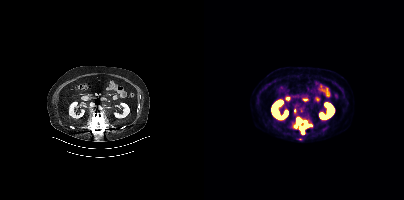
Left: CT. Right: PSMA PET, same axial level, 18F tracer. PET matrix 200×200, 4.1 mm in-plane voxel size.
Coordinates are pixels of the whole 404×200 image, on the PET (right) panel. PSMA-avid tumor lesion bounding boxes (partial; 1 more focus not listed):
| # | x0 | y0 | x1 | y1 |
|---|---|---|---|---|
| 1 | 294 | 117 | 311 | 132 |
Small PSMA-avid foci (2 to 4 PET voxels across) near (center x, center y): (294, 110); (305, 121).